Paired axial CT (left) and PSMA PET (right), [18F]PSMA-1007 tracer.
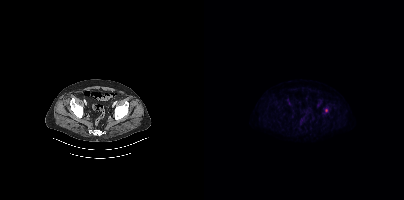
Coordinates are pixels of the whole 404×200 image, on the PET (right) panel. Small PSMA-avid focus (2 to 4 PET voxels across) near (center x, center y): (326, 110).